Paired axial CT (left) and PSMA PET (right), 18F-PSMA tracer. PET matrix 200×200, 4.1 mm in-plane voxel size.
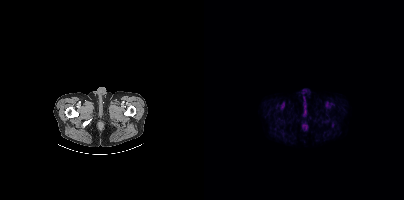
Negative for PSMA-avid disease on this slice.